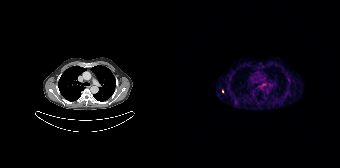
- Two-panel axial: CT | PSMA PET, [68Ga]Ga-PSMA-11 tracer
- slice position z = -884 mm
- PET matrix 168×168, 4.1 mm in-plane voxel size
Findings: Coordinates are pixels of the whole 340×168 image, on the PET (right) panel. (showing 1 of 2 foci) Small PSMA-avid focus (2 to 4 PET voxels across) near (center x, center y): (222, 91).